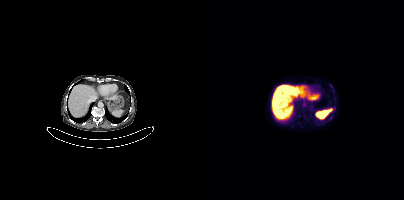
No PSMA-avid tumor lesions on this slice.